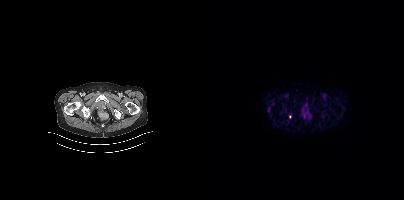
Only PSMA-avid lesion pieces thinner than 2 PET voxels on this slice (not listed).